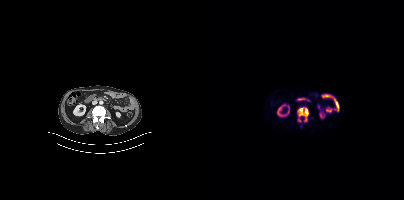
Paired axial CT (left) and PSMA PET (right), [18F]PSMA-1007 tracer. Slice 162 of 387.
Coordinates are pixels of the whole 404×200 image, on the PET (right) panel. PSMA-avid tumor lesion bounding boxes:
| # | x0 | y0 | x1 | y1 |
|---|---|---|---|---|
| 1 | 298 | 107 | 308 | 121 |
Small PSMA-avid focus (2 to 4 PET voxels across) near (center x, center y): (300, 120).